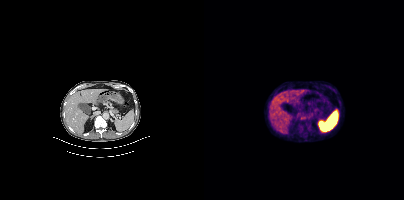
modality: PSMA PET/CT | tracer: 18F-PSMA | view: axial
Coordinates are pixels of the whole 404×200 image, on the PET (right) panel. PSMA-avid tumor lesion bounding box (x1, y1, x2, y2): x1=300 y1=116 x2=309 y2=125.